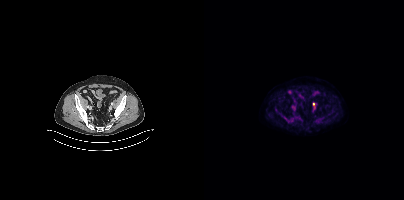
{"image_size":[404,200],"boxes_on":"pet_panel","coord_format":"x0,y0,x1,y1","lesion_bboxes":[[281,115,291,121]],"small_foci_centers":[[323,117],[313,103]],"modality":"PSMA PET/CT","view":"axial","tracer":"18F"}